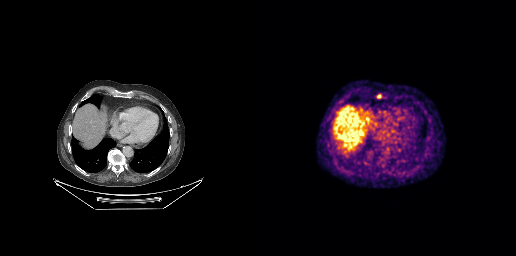
Coordinates are pixels of the whole 516×256 image, on the PET (right) panel. PSMA-avid tumor lesion bounding box (x0, y0)-(x1, y1): (377, 94)-(381, 98).